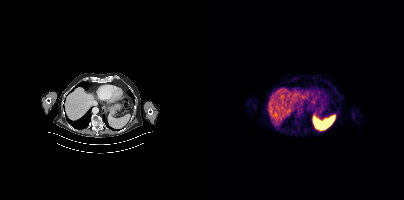
Negative for PSMA-avid disease on this slice.